modality: PSMA PET/CT | tracer: 68Ga-PSMA | view: axial
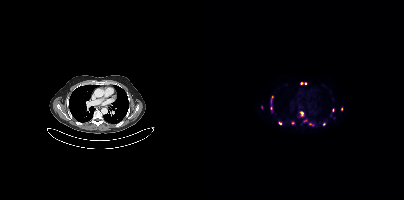
Coordinates are pixels of the whole 404×200 image, on the PET (right) panel. (showing 12 of 13 foci) PSMA-avid tumor lesion bounding boxes (x0,y0,x1,y1): [299,112,303,115] [303,119,307,122] [271,97,273,103]. Small PSMA-avid foci (2 to 4 PET voxels across) near (center x, center y): (324, 124) (301, 83) (341, 109) (279, 122) (332, 110) (305, 83) (261, 107) (292, 122) (311, 124).